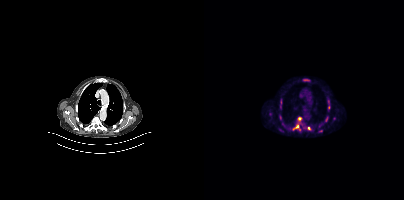
Coordinates are pixels of the whole 404×200 image, on the PET (right) panel. (showing 6 of 8 foci) PSMA-avid tumor lesion bounding boxes (x1, y1, x2, y2): x1=292 y1=116 x2=311 y2=131 | x1=328 y1=100 x2=330 y2=109 | x1=325 y1=116 x2=328 y2=122 | x1=279 y1=115 x2=281 y2=119. Small PSMA-avid foci (2 to 4 PET voxels across) near (center x, center y): (307, 80) | (270, 114).